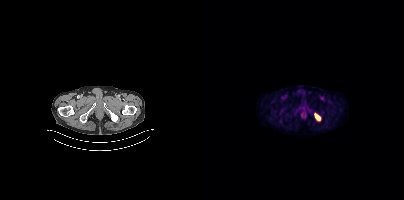
modality: PSMA PET/CT | tracer: [18F]PSMA-1007 | view: axial | PET matrix: 200×200
Coordinates are pixels of the whole 404×200 image, on the PET (right) panel. PSMA-avid tumor lesion bounding box (x0,y0,x1,y1): [314,113,320,120].